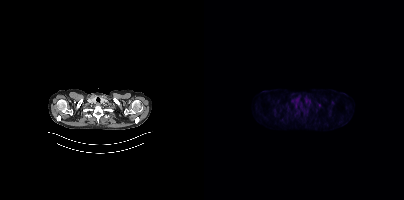
Two-panel axial: CT | PSMA PET, 18F-PSMA tracer. Acquired on Siemens Biograph mCT Flow 20. Slice position z = -419 mm. This slice has no annotated PSMA-avid lesion.